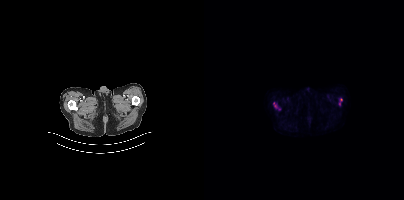
{"modality":"PSMA PET/CT","view":"axial","tracer":"18F","image_size":[404,200],"boxes_on":"pet_panel","coord_format":"x0,y0,x1,y1","partial":true,"lesion_bboxes":[],"small_foci_centers":[[275,106],[339,103],[273,102]]}